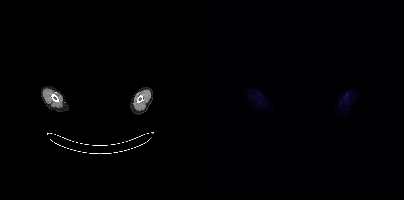
- a rectangular block over the head has been blanked out for de-identification
- Paired axial CT (left) and PSMA PET (right), [18F]PSMA-1007 tracer
- slice 396 of 425
- PET matrix 200×200, 4.1 mm in-plane voxel size
Findings: No PSMA-avid tumor lesions on this slice.